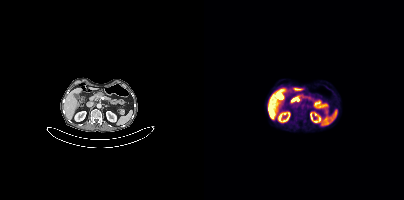
{"modality":"PSMA PET/CT","view":"axial","tracer":"18F-PSMA","image_size":[404,200],"boxes_on":"pet_panel","coord_format":"x0,y0,x1,y1","psma_avid_lesions":false}